Two-panel axial: CT | PSMA PET, [18F]PSMA-1007 tracer. Slice position z = -956 mm.
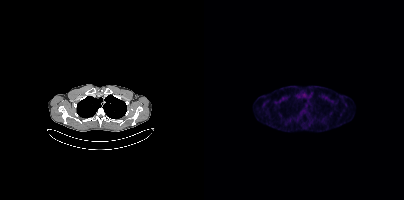
Negative for PSMA-avid disease on this slice.